modality: PSMA PET/CT | tracer: 18F-PSMA | view: axial | PET matrix: 200×200
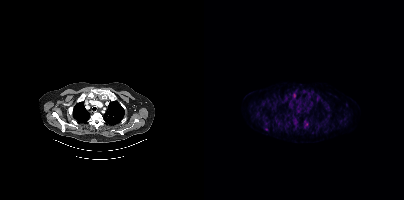
Coordinates are pixels of the whole 404×200 image, on the PET (right) panel. Small PSMA-avid focus (2 to 4 PET voxels across) near (center x, center y): (294, 95).